- Left: CT. Right: PSMA PET, same axial level, 18F tracer
- acquired on Siemens Biograph mCT Flow 20
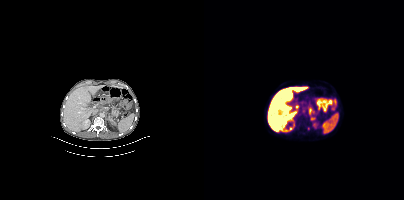
Findings: Coordinates are pixels of the whole 404×200 image, on the PET (right) panel. PSMA-avid tumor lesion bounding box (x0,y0,x1,y1): [309,108,314,114]. Small PSMA-avid foci (2 to 4 PET voxels across) near (center x, center y): (312, 118) (308, 128).